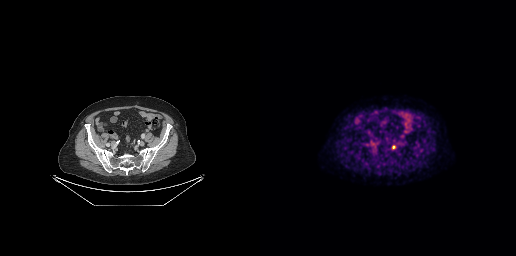
{"modality":"PSMA PET/CT","view":"axial","tracer":"[18F]PSMA-1007","image_size":[516,256],"boxes_on":"pet_panel","coord_format":"x0,y0,x1,y1","lesion_bboxes":[[392,145,395,149]]}